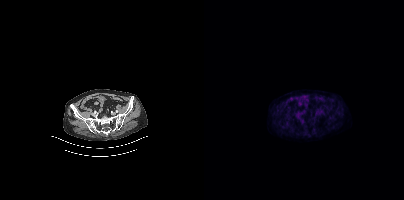
Technique: Left: CT. Right: PSMA PET, same axial level, [18F]PSMA-1007 tracer. acquired on Siemens Biograph mCT Flow 20. slice position z = -1372 mm. PET matrix 200×200, 4.1 mm in-plane voxel size.
Findings: Negative for PSMA-avid disease on this slice.